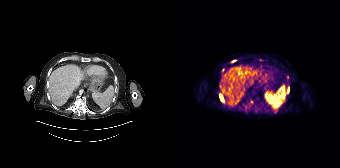
{"modality":"PSMA PET/CT","view":"axial","tracer":"[68Ga]Ga-PSMA-11","image_size":[340,168],"boxes_on":"pet_panel","coord_format":"x0,y0,x1,y1","partial":true,"lesion_bboxes":[[219,93,223,101],[288,88,289,92]],"small_foci_centers":[[233,60]]}